- Paired axial CT (left) and PSMA PET (right), 18F-PSMA tracer
- acquired on Siemens Biograph mCT Flow 20
- a rectangular block over the head has been blanked out for de-identification
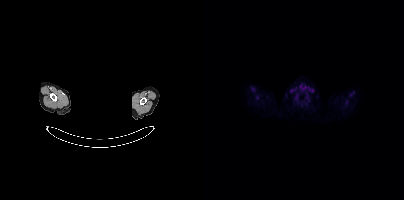
Findings: Negative for PSMA-avid disease on this slice.